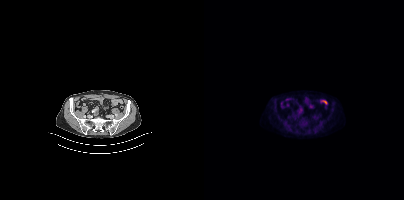
No tumor lesions annotated on this slice.